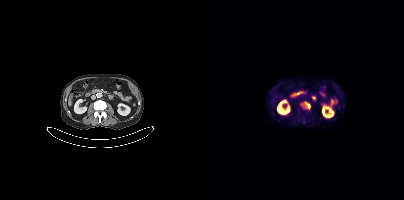
Coordinates are pixels of the whole 404×200 image, on the PET (right) panel. PSMA-avid tumor lesion bounding boxes:
| # | x0 | y0 | x1 | y1 |
|---|---|---|---|---|
| 1 | 301 | 102 | 310 | 109 |
Left: CT. Right: PSMA PET, same axial level, 18F-PSMA tracer. PET matrix 200×200, 4.1 mm in-plane voxel size.